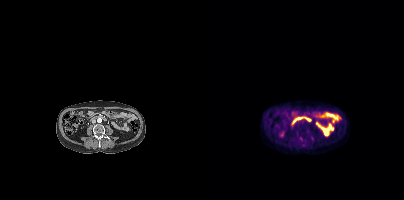
{"modality":"PSMA PET/CT","view":"axial","tracer":"18F","image_size":[404,200],"boxes_on":"pet_panel","coord_format":"x0,y0,x1,y1","lesion_bboxes":[],"small_foci_centers":[[300,138]]}